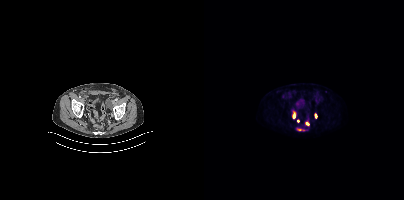
modality: PSMA PET/CT | tracer: 18F | view: axial | PET matrix: 200×200
Coordinates are pixels of the whole 404×200 image, on the PET (right) panel. (showing 5 of 6 foci) PSMA-avid tumor lesion bounding boxes (x1, y1, x2, y2): x1=292 y1=111 x2=295 y2=118 | x1=305 y1=121 x2=309 y2=125 | x1=315 y1=114 x2=317 y2=118 | x1=297 y1=129 x2=301 y2=130. Small PSMA-avid focus (2 to 4 PET voxels across) near (center x, center y): (298, 120).